Technique: Left: CT. Right: PSMA PET, same axial level, [18F]PSMA-1007 tracer. acquired on Siemens Biograph mCT Flow 20. slice 295 of 413. PET matrix 200×200, 4.1 mm in-plane voxel size.
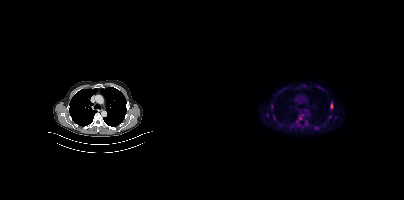
Findings: Coordinates are pixels of the whole 404×200 image, on the PET (right) panel. (showing 7 of 9 foci) PSMA-avid tumor lesion bounding boxes (x0,y0,x1,y1): [330,101,333,110] [314,126,319,129] [307,120,308,125]. Small PSMA-avid foci (2 to 4 PET voxels across) near (center x, center y): (329, 116) (274, 117) (271, 106) (267, 114).